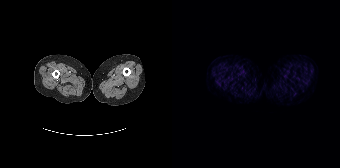
Left: CT. Right: PSMA PET, same axial level, 68Ga tracer. Slice 17 of 195. PET matrix 168×168, 4.1 mm in-plane voxel size. This slice has no annotated PSMA-avid lesion.